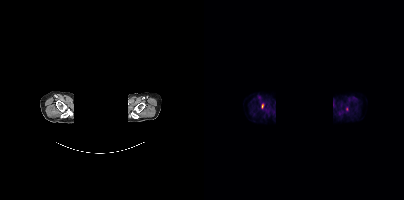
Coordinates are pixels of the whole 404×200 image, on the PET (right) panel. Small PSMA-avid focus (2 to 4 PET voxels across) near (center x, center y): (262, 106). Face de-identified by blanking a block of the head. Two-panel axial: CT | PSMA PET, 18F tracer. Acquired on Siemens Biograph mCT Flow 20. PET matrix 200×200, 4.1 mm in-plane voxel size.